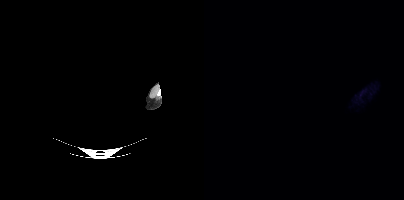
Findings: No PSMA-avid tumor lesions on this slice.
Technique: Left: CT. Right: PSMA PET, same axial level, 18F-PSMA tracer. acquired on Siemens Biograph mCT Flow 20. PET matrix 200×200, 4.1 mm in-plane voxel size.
Note: Facial anatomy redacted by setting a rectangular region of the head to black.